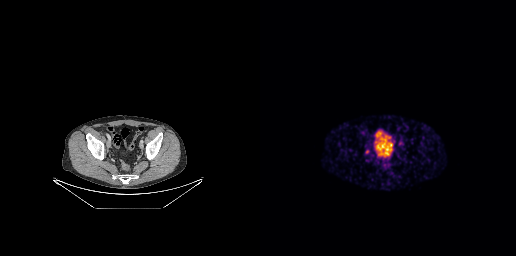
Findings: Coordinates are pixels of the whole 516×256 image, on the PET (right) panel. Small PSMA-avid focus (2 to 4 PET voxels across) near (center x, center y): (366, 151).
Technique: Paired axial CT (left) and PSMA PET (right), 68Ga-PSMA tracer. acquired on GE Discovery 690. slice position z = -761 mm. PET matrix 256×256, 2.7 mm in-plane voxel size.